Left: CT. Right: PSMA PET, same axial level, [68Ga]Ga-PSMA-11 tracer. Slice position z = -416 mm. PET matrix 256×256, 2.7 mm in-plane voxel size.
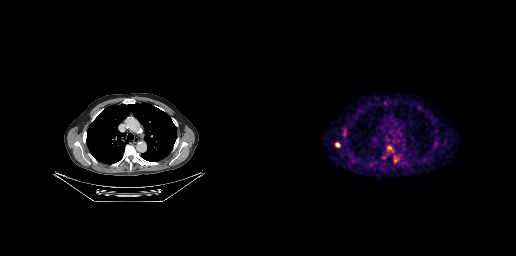
Coordinates are pixels of the whole 516×256 image, on the PET (right) panel. PSMA-avid tumor lesion bounding boxes:
| # | x0 | y0 | x1 | y1 |
|---|---|---|---|---|
| 1 | 394 | 156 | 398 | 162 |
| 2 | 335 | 143 | 339 | 146 |
Small PSMA-avid focus (2 to 4 PET voxels across) near (center x, center y): (370, 164).